modality: PSMA PET/CT | tracer: 18F | view: axial
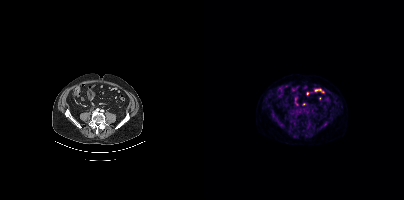
This slice has no annotated PSMA-avid lesion.